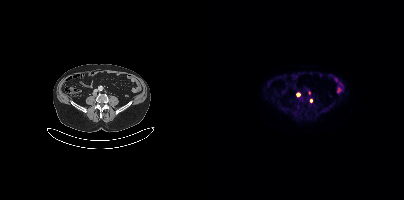
Coordinates are pixels of the whole 404×200 image, on the PET (right) panel. (showing 2 of 3 foci) Small PSMA-avid foci (2 to 4 PET voxels across) near (center x, center y): (298, 94), (310, 100).